Two-panel axial: CT | PSMA PET, 18F tracer. Slice position z = -461 mm.
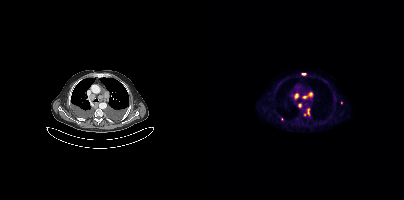
Coordinates are pixels of the whole 404×200 image, on the PET (right) panel. PSMA-avid tumor lesion bounding boxes (x0,y0,x1,y1): [303,92,312,98]; [294,93,298,98]; [301,73,306,75]; [298,103,301,107]; [307,109,309,114]. Small PSMA-avid foci (2 to 4 PET voxels across) near (center x, center y): (341, 102); (281, 119); (304, 114).